Two-panel axial: CT | PSMA PET, 18F-PSMA tracer. Acquired on Siemens Biograph mCT Flow 20. Slice 395 of 444. The head region is masked for de-identification.
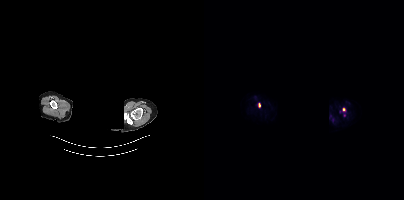
Coordinates are pixels of the whole 404×200 image, on the PET (right) panel. PSMA-avid tumor lesion bounding boxes:
| # | x0 | y0 | x1 | y1 |
|---|---|---|---|---|
| 1 | 258 | 103 | 260 | 107 |
Small PSMA-avid focus (2 to 4 PET voxels across) near (center x, center y): (344, 109).